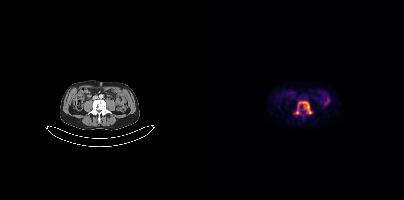
- Paired axial CT (left) and PSMA PET (right), 18F tracer
- slice 136 of 403
Findings: Coordinates are pixels of the whole 404×200 image, on the PET (right) panel. PSMA-avid tumor lesion bounding box (x1, y1, x2, y2): x1=294 y1=101 x2=312 y2=114.